Left: CT. Right: PSMA PET, same axial level, 68Ga tracer.
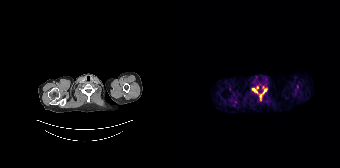
Coordinates are pixels of the whole 340×168 image, on the PET (right) panel. (showing 3 of 5 foci) PSMA-avid tumor lesion bounding boxes (x0, y0)-(x1, y1): (260, 89)-(266, 97) | (252, 88)-(257, 93). Small PSMA-avid focus (2 to 4 PET voxels across) near (center x, center y): (257, 87).